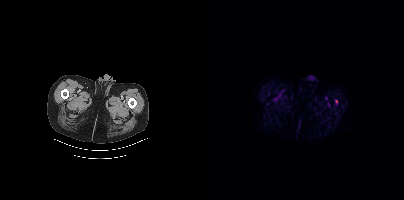
{"modality":"PSMA PET/CT","view":"axial","tracer":"18F","image_size":[404,200],"boxes_on":"pet_panel","coord_format":"x0,y0,x1,y1","lesion_bboxes":[],"small_foci_centers":[[336,101]]}